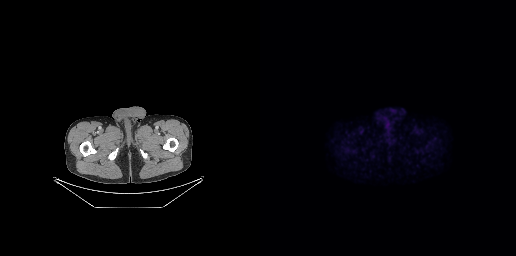
Findings: No tumor lesions annotated on this slice.
- Two-panel axial: CT | PSMA PET, [18F]PSMA-1007 tracer
- slice position z = -755 mm